modality: PSMA PET/CT | tracer: 18F | view: axial
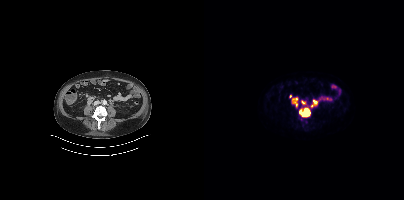
Coordinates are pixels of the whole 404×200 image, on the PET (right) panel. PSMA-avid tumor lesion bounding boxes (x0, y0)-(x1, y1): (299, 108)-(310, 116) | (293, 99)-(297, 106) | (311, 102)-(315, 106). Small PSMA-avid focus (2 to 4 PET voxels across) near (center x, center y): (303, 102).